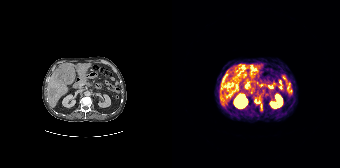
Findings: Coordinates are pixels of the whole 340×168 image, on the PET (right) panel. (showing 6 of 7 foci) PSMA-avid tumor lesion bounding boxes (x1, y1, x2, y2): x1=254 y1=98 x2=262 y2=109; x1=250 y1=65 x2=257 y2=74; x1=239 y1=65 x2=245 y2=75; x1=222 y1=77 x2=225 y2=81. Small PSMA-avid foci (2 to 4 PET voxels across) near (center x, center y): (245, 75); (235, 83).
Technique: Left: CT. Right: PSMA PET, same axial level, 68Ga tracer. acquired on Siemens Biograph 64-4R TruePoint. slice 110 of 195. PET matrix 168×168, 4.1 mm in-plane voxel size.